- Two-panel axial: CT | PSMA PET, 18F-PSMA tracer
- PET matrix 200×200, 4.1 mm in-plane voxel size
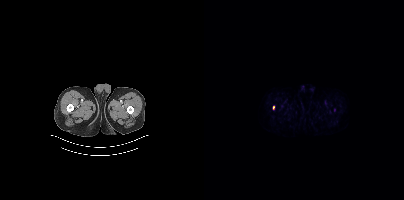
Findings: Coordinates are pixels of the whole 404×200 image, on the PET (right) panel. Small PSMA-avid focus (2 to 4 PET voxels across) near (center x, center y): (273, 107).